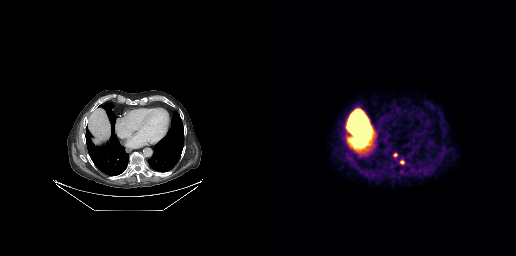
{"image_size":[516,256],"boxes_on":"pet_panel","coord_format":"x0,y0,x1,y1","lesion_bboxes":[],"small_foci_centers":[[402,162],[395,154]],"modality":"PSMA PET/CT","view":"axial","tracer":"[18F]PSMA-1007"}